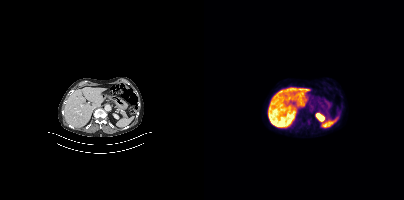
No PSMA-avid tumor lesions on this slice.
modality: PSMA PET/CT | tracer: 18F | view: axial | PET matrix: 200×200